- the face region was removed for patient privacy by blanking a rectangle over the head
- Left: CT. Right: PSMA PET, same axial level, [18F]PSMA-1007 tracer
- acquired on Siemens Biograph mCT Flow 20
- PET matrix 200×200, 4.1 mm in-plane voxel size
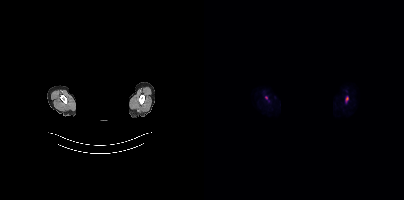
Findings: Coordinates are pixels of the whole 404×200 image, on the PET (right) panel. (showing 1 of 2 foci) PSMA-avid tumor lesion bounding box (x0,y0,x1,y1): [346,97,348,101].